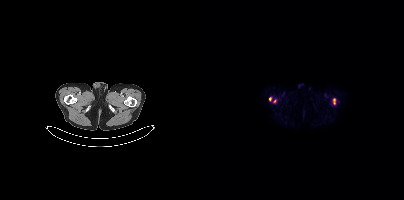
modality: PSMA PET/CT | tracer: 18F-PSMA | view: axial
Coordinates are pixels of the whole 404×200 image, on the PET (right) panel. PSMA-avid tumor lesion bounding boxes (x1, y1, x2, y2): x1=333 y1=98 x2=335 y2=104; x1=269 y1=97 x2=271 y2=101. Small PSMA-avid focus (2 to 4 PET voxels across) near (center x, center y): (274, 100).